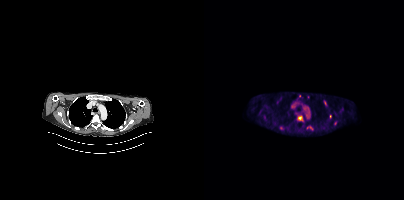
- Left: CT. Right: PSMA PET, same axial level, 18F tracer
Findings: Coordinates are pixels of the whole 404×200 image, on the PET (right) panel. (showing 5 of 8 foci) PSMA-avid tumor lesion bounding boxes (x0, y0)-(x1, y1): (297, 115)-(303, 120) / (324, 101)-(326, 105). Small PSMA-avid foci (2 to 4 PET voxels across) near (center x, center y): (281, 127) / (330, 116) / (335, 123).